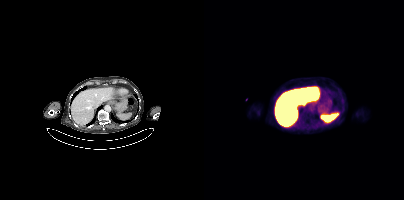
No PSMA-avid tumor lesions on this slice. Paired axial CT (left) and PSMA PET (right), [18F]PSMA-1007 tracer. Acquired on Siemens Biograph mCT Flow 20. PET matrix 200×200, 4.1 mm in-plane voxel size.